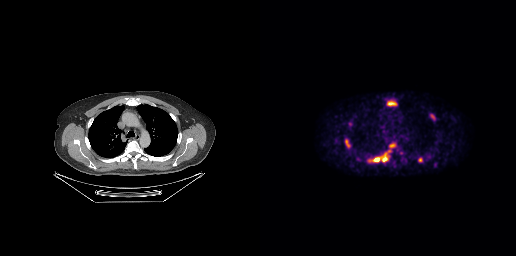
Coordinates are pixels of the whole 516×256 image, on the PET (right) panel. (showing 6 of 7 foci) PSMA-avid tumor lesion bounding boxes (x0, y0)-(x1, y1): (372, 152)-(388, 161); (345, 139)-(350, 148); (387, 101)-(396, 105); (429, 113)-(435, 120); (418, 157)-(422, 162); (390, 144)-(394, 147).